Technique: Two-panel axial: CT | PSMA PET, [18F]PSMA-1007 tracer.
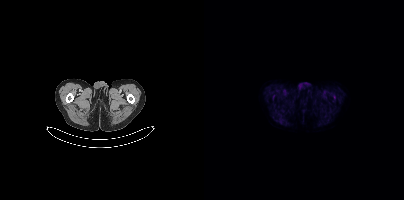
Findings: Negative for PSMA-avid disease on this slice.